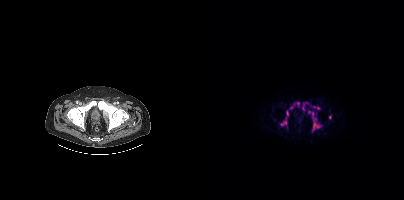
Left: CT. Right: PSMA PET, same axial level, 18F tracer. Slice 150 of 508. PET matrix 200×200, 4.1 mm in-plane voxel size. Coordinates are pixels of the whole 404×200 image, on the PET (right) panel. (showing 8 of 9 foci) PSMA-avid tumor lesion bounding boxes (x1, y1, x2, y2): x1=286 y1=102 x2=299 y2=115 / x1=302 y1=102 x2=307 y2=110 / x1=314 y1=122 x2=321 y2=128 / x1=280 y1=120 x2=286 y2=125 / x1=308 y1=110 x2=313 y2=115 / x1=313 y1=106 x2=319 y2=109. Small PSMA-avid foci (2 to 4 PET voxels across) near (center x, center y): (313, 118) / (330, 117).